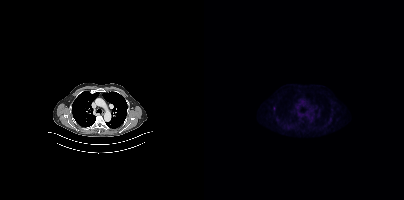
{"modality":"PSMA PET/CT","view":"axial","tracer":"[18F]PSMA-1007","image_size":[404,200],"boxes_on":"pet_panel","coord_format":"x0,y0,x1,y1","lesion_bboxes":[],"small_foci_centers":[[274,108]]}